Paired axial CT (left) and PSMA PET (right), 68Ga-PSMA tracer. Slice 68 of 411.
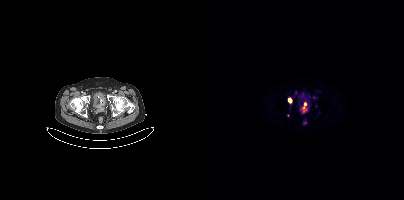
Coordinates are pixels of the whole 404×200 image, on the PET (right) panel. (showing 4 of 6 foci) PSMA-avid tumor lesion bounding boxes (x1, y1, x2, y2): x1=301 y1=104 x2=307 y2=112 | x1=288 y1=98 x2=291 y2=102. Small PSMA-avid foci (2 to 4 PET voxels across) near (center x, center y): (295, 92) | (287, 115).